modality: PSMA PET/CT | tracer: 18F | view: axial | PET matrix: 200×200
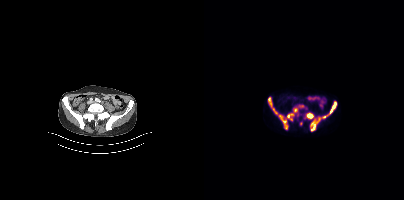
Coordinates are pixels of the whole 404×200 image, on the PET (right) panel. PSMA-avid tumor lesion bounding boxes (x0,y0,x1,y1): [268,97,297,129] [305,112,320,131] [322,101,337,118] [298,105,303,107]. Small PSMA-avid focus (2 to 4 PET voxels across) near (center x, center y): (300, 123).